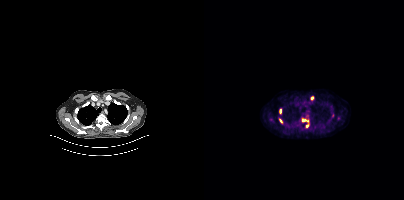
Technique: Paired axial CT (left) and PSMA PET (right), 18F-PSMA tracer. acquired on Siemens Biograph mCT Flow 20. PET matrix 200×200, 4.1 mm in-plane voxel size.
Findings: Coordinates are pixels of the whole 404×200 image, on the PET (right) panel. PSMA-avid tumor lesion bounding boxes (x0,y0,x1,y1): [301,118,309,127], [279,109,281,113], [279,118,282,123]. Small PSMA-avid focus (2 to 4 PET voxels across) near (center x, center y): (312, 97).